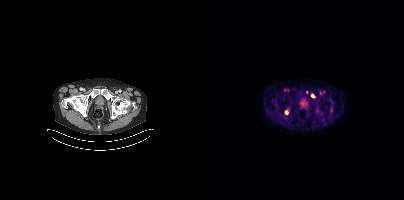
Technique: Paired axial CT (left) and PSMA PET (right), 18F tracer. acquired on Siemens Biograph mCT Flow 20. PET matrix 200×200, 4.1 mm in-plane voxel size.
Findings: Coordinates are pixels of the whole 404×200 image, on the PET (right) panel. (showing 2 of 3 foci) Small PSMA-avid foci (2 to 4 PET voxels across) near (center x, center y): (312, 95) / (286, 112).